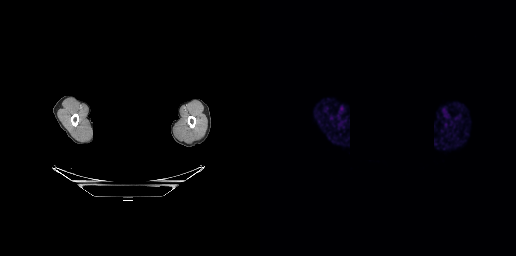
Technique: Paired axial CT (left) and PSMA PET (right), [68Ga]Ga-PSMA-11 tracer.
Note: The head region is masked for de-identification.
Findings: This slice has no annotated PSMA-avid lesion.